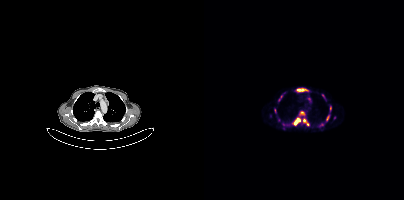
- Left: CT. Right: PSMA PET, same axial level, 68Ga-PSMA tracer
- slice position z = -629 mm
Findings: Coordinates are pixels of the whole 404×200 image, on the PET (right) panel. (showing 10 of 12 foci) PSMA-avid tumor lesion bounding boxes (x1, y1, x2, y2): x1=294 y1=118 x2=300 y2=125 / x1=297 y1=88 x2=307 y2=91 / x1=326 y1=115 x2=329 y2=121. Small PSMA-avid foci (2 to 4 PET voxels across) near (center x, center y): (323, 95) / (304, 120) / (302, 112) / (281, 96) / (309, 98) / (307, 124) / (279, 99).